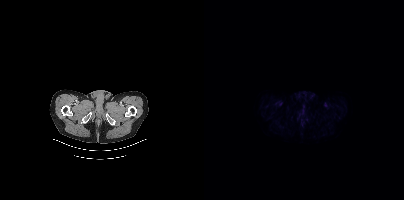
Negative for PSMA-avid disease on this slice. Left: CT. Right: PSMA PET, same axial level, 18F-PSMA tracer. Slice 42 of 405. PET matrix 200×200, 4.1 mm in-plane voxel size.